Technique: Left: CT. Right: PSMA PET, same axial level, [18F]PSMA-1007 tracer. acquired on Siemens Biograph mCT Flow 20. PET matrix 200×200, 4.1 mm in-plane voxel size.
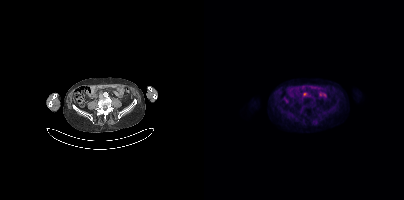
Findings: Coordinates are pixels of the whole 404×200 image, on the PET (right) panel. PSMA-avid tumor lesion bounding box (x1, y1, x2, y2): x1=303 y1=92 x2=307 y2=96.